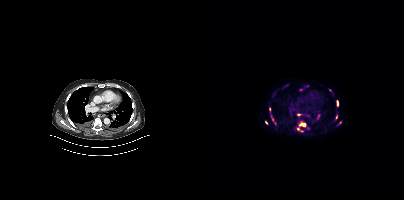
{"modality":"PSMA PET/CT","view":"axial","tracer":"18F","image_size":[404,200],"boxes_on":"pet_panel","coord_format":"x0,y0,x1,y1","partial":true,"lesion_bboxes":[[296,121,306,132],[336,100,338,106],[336,115,337,119]],"small_foci_centers":[[298,114],[266,122],[269,109],[340,122],[272,119],[307,127]]}